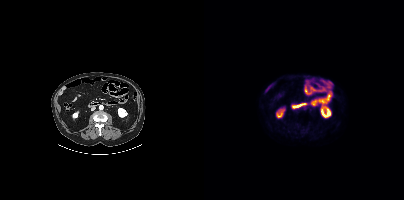
No PSMA-avid tumor lesions on this slice. Paired axial CT (left) and PSMA PET (right), 18F-PSMA tracer. Acquired on Siemens Biograph mCT Flow 20.